Paired axial CT (left) and PSMA PET (right), 68Ga-PSMA tracer. Slice position z = -264 mm. PET matrix 168×168, 4.1 mm in-plane voxel size.
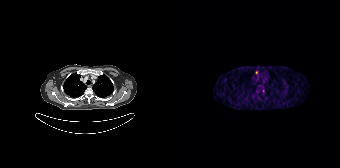
Coordinates are pixels of the whole 340×168 image, on the PET (right) panel. Small PSMA-avid foci (2 to 4 PET voxels across) near (center x, center y): (263, 90), (256, 72).